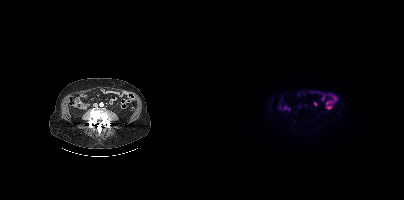
{"modality":"PSMA PET/CT","view":"axial","tracer":"[18F]PSMA-1007","image_size":[404,200],"boxes_on":"pet_panel","coord_format":"x0,y0,x1,y1","psma_avid_lesions":false}